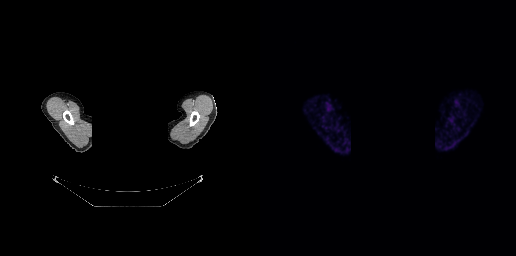
Paired axial CT (left) and PSMA PET (right), [68Ga]Ga-PSMA-11 tracer. PET matrix 256×256, 2.7 mm in-plane voxel size. De-identified by setting a box covering the face to black before release. No PSMA-avid tumor lesions on this slice.